modality: PSMA PET/CT | tracer: 18F | view: axial | PET matrix: 256×256
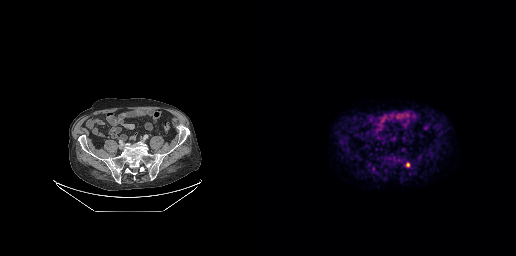
Coordinates are pixels of the whole 516×256 image, on the PET (right) panel. Small PSMA-avid foci (2 to 4 PET voxels across) near (center x, center y): (408, 164), (373, 168).